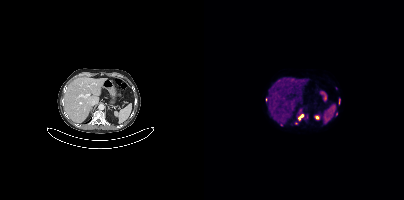
Findings: Coordinates are pixels of the whole 404×200 image, on the PET (right) panel. (showing 4 of 8 foci) PSMA-avid tumor lesion bounding boxes (x0, y0)-(x1, y1): (298, 115)-(303, 120) / (339, 99)-(340, 104). Small PSMA-avid foci (2 to 4 PET voxels across) near (center x, center y): (299, 113) / (296, 123).
- Two-panel axial: CT | PSMA PET, [68Ga]Ga-PSMA-11 tracer
- acquired on Siemens Biograph mCT Flow 20
- slice position z = -1173 mm
- PET matrix 200×200, 4.1 mm in-plane voxel size